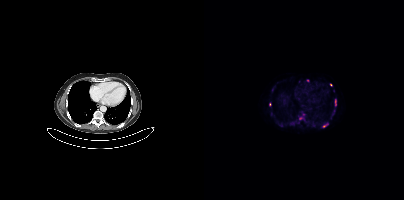
Paired axial CT (left) and PSMA PET (right), [68Ga]Ga-PSMA-11 tracer. Acquired on Siemens Biograph mCT Flow 20. PET matrix 200×200, 4.1 mm in-plane voxel size. Coordinates are pixels of the whole 404×200 image, on the PET (right) panel. (showing 3 of 4 foci) PSMA-avid tumor lesion bounding boxes (x1, y1, x2, y2): x1=335 y1=99 x2=336 y2=105 | x1=323 y1=124 x2=327 y2=127. Small PSMA-avid focus (2 to 4 PET voxels across) near (center x, center y): (307, 80).